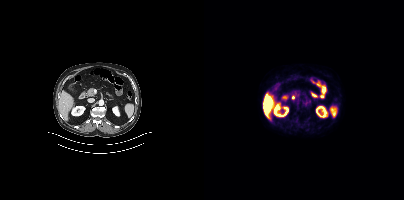
No PSMA-avid tumor lesions on this slice.